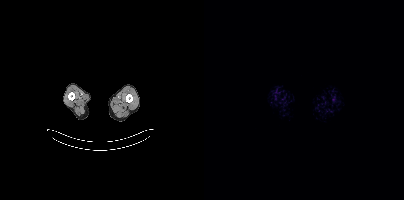
No PSMA-avid tumor lesions on this slice. Paired axial CT (left) and PSMA PET (right), 18F-PSMA tracer. Acquired on Siemens Biograph mCT Flow 20. Slice position z = -138 mm.